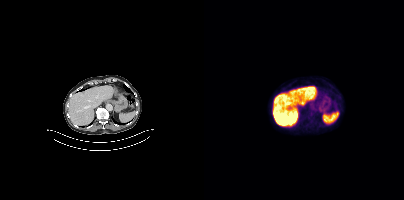
This slice has no annotated PSMA-avid lesion.